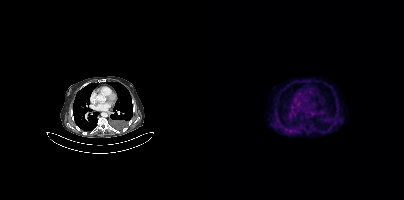
Coordinates are pixels of the whole 404×200 image, on the PET (right) panel. PSMA-avid tumor lesion bounding boxes:
| # | x0 | y0 | x1 | y1 |
|---|---|---|---|---|
| 1 | 320 | 130 | 325 | 133 |
Paired axial CT (left) and PSMA PET (right), 18F tracer. Slice 280 of 425. PET matrix 200×200, 4.1 mm in-plane voxel size.